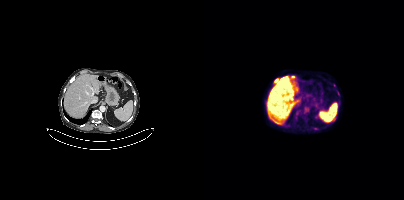
Findings: Coordinates are pixels of the whole 404×200 image, on the PET (right) panel. (showing 1 of 2 foci) PSMA-avid tumor lesion bounding box (x0, y0)-(x1, y1): (274, 78)-(278, 82).
- Paired axial CT (left) and PSMA PET (right), [18F]PSMA-1007 tracer
- PET matrix 200×200, 4.1 mm in-plane voxel size